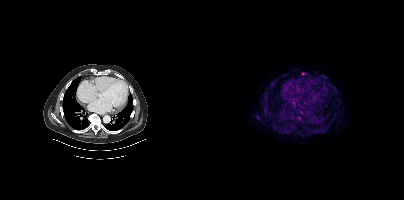
modality: PSMA PET/CT | tracer: 18F | view: axial | PET matrix: 200×200
Coordinates are pixels of the whole 404×200 image, on the PET (right) panel. Small PSMA-avid focus (2 to 4 PET voxels across) near (center x, center y): (303, 73).